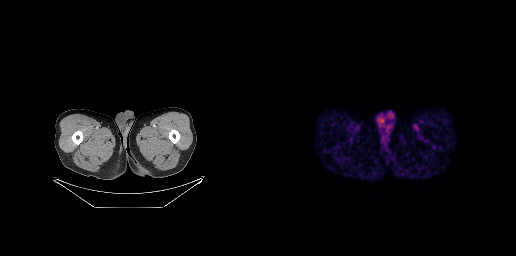
Left: CT. Right: PSMA PET, same axial level, 68Ga-PSMA tracer. PET matrix 256×256, 2.7 mm in-plane voxel size. No tumor lesions annotated on this slice.